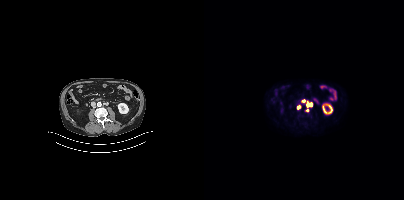
modality: PSMA PET/CT | tracer: 18F | view: axial
Coordinates are pixels of the whole 404×200 image, on the PET (right) panel. PSMA-avid tumor lesion bounding box (x0, y0)-(x1, y1): (307, 103)-(311, 106). Small PSMA-avid foci (2 to 4 PET voxels across) near (center x, center y): (298, 107) | (304, 101).